Two-panel axial: CT | PSMA PET, 68Ga tracer. Slice position z = -750 mm.
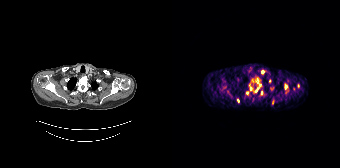
Coordinates are pixels of the whole 340×168 image, on the PET (right) panel. PSMA-avid tumor lesion bounding boxes (partial; 1 more focus not listed):
| # | x0 | y0 | x1 | y1 |
|---|---|---|---|---|
| 1 | 256 | 79 | 261 | 91 |
| 2 | 285 | 84 | 287 | 89 |
Small PSMA-avid foci (2 to 4 PET voxels across) near (center x, center y): (262, 71); (270, 80); (250, 88); (261, 92); (252, 80); (247, 93); (237, 100); (272, 102); (249, 84).